Technique: Left: CT. Right: PSMA PET, same axial level, 18F tracer. acquired on Siemens Biograph mCT Flow 20. slice position z = -986 mm. PET matrix 200×200, 4.1 mm in-plane voxel size.
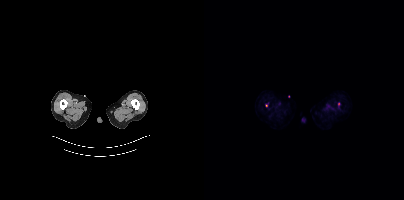
Findings: Coordinates are pixels of the whole 404×200 image, on the PET (right) panel. Small PSMA-avid foci (2 to 4 PET voxels across) near (center x, center y): (266, 105) | (338, 103).